Left: CT. Right: PSMA PET, same axial level, [18F]PSMA-1007 tracer.
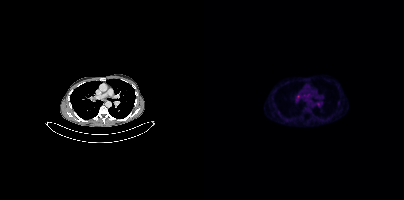
Coordinates are pixels of the whole 404×200 image, on the PET (right) panel. PSMA-avid tumor lesion bounding box (x0, y0)-(x1, y1): (296, 95)-(300, 99). Small PSMA-avid foci (2 to 4 PET voxels across) near (center x, center y): (317, 103) / (278, 112).